A black rectangle in this scan is a privacy mask, not anatomy. Two-panel axial: CT | PSMA PET, 18F tracer. Slice 338 of 397.
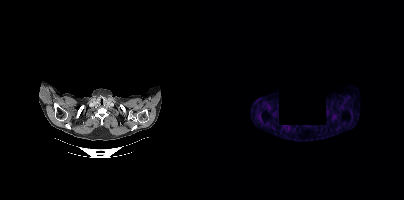
No tumor lesions annotated on this slice.